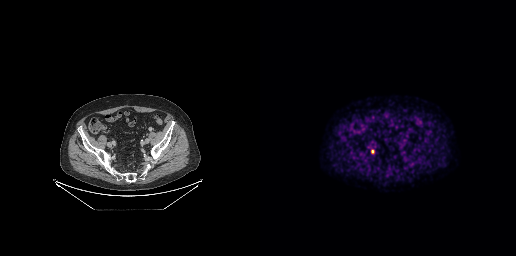
Technique: Two-panel axial: CT | PSMA PET, 18F-PSMA tracer. acquired on GE Discovery 690. slice position z = -619 mm.
Findings: Coordinates are pixels of the whole 516×256 image, on the PET (right) panel. Small PSMA-avid focus (2 to 4 PET voxels across) near (center x, center y): (372, 151).